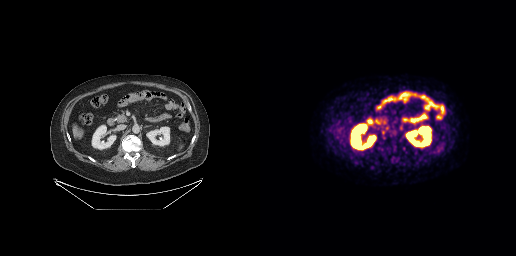
- Paired axial CT (left) and PSMA PET (right), 18F tracer
- PET matrix 256×256, 2.7 mm in-plane voxel size
Findings: Coordinates are pixels of the whole 516×256 image, on the PET (right) panel. Small PSMA-avid focus (2 to 4 PET voxels across) near (center x, center y): (387, 128).